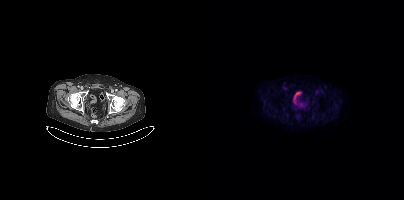
Two-panel axial: CT | PSMA PET, 18F-PSMA tracer. Negative for PSMA-avid disease on this slice.